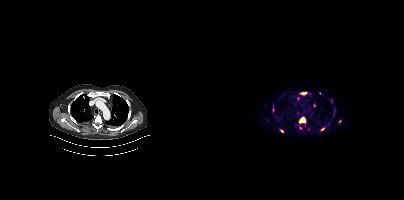
Coordinates are pixels of the whole 404×200 image, on the PET (right) panel. (showing 10 of 12 foci) PSMA-avid tumor lesion bounding boxes (x0, y0)-(x1, y1): (299, 117)-(305, 123) / (300, 92)-(306, 95) / (320, 127)-(324, 130) / (330, 99)-(332, 103). Small PSMA-avid foci (2 to 4 PET voxels across) near (center x, center y): (281, 131) / (320, 93) / (340, 121) / (334, 108) / (314, 105) / (300, 127).